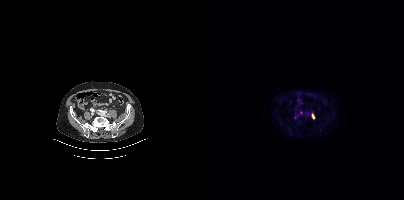
Coordinates are pixels of the whole 404×200 image, on the PET (right) panel. PSMA-avid tumor lesion bounding box (x0,y0,x1,y1): [311,114,314,118]. Small PSMA-avid foci (2 to 4 PET voxels across) near (center x, center y): (295, 117); (300, 112).
modality: PSMA PET/CT | tracer: 18F-PSMA | view: axial | PET matrix: 200×200